modality: PSMA PET/CT | tracer: 18F | view: axial
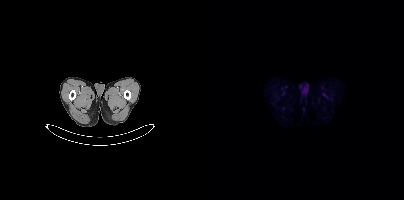
Negative for PSMA-avid disease on this slice.